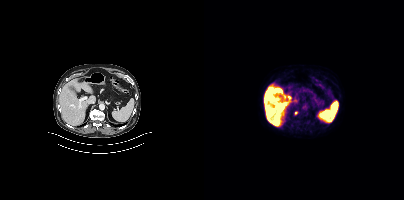
{"modality":"PSMA PET/CT","view":"axial","tracer":"18F-PSMA","image_size":[404,200],"boxes_on":"pet_panel","coord_format":"x0,y0,x1,y1","lesion_bboxes":[],"small_foci_centers":[[296,113]]}